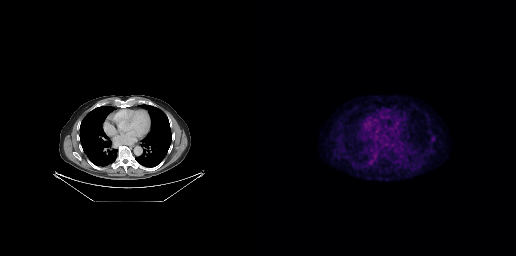
Coordinates are pixels of the whole 516×256 image, on the PET (right) panel. PSMA-avid tumor lesion bounding box (x0, y0)-(x1, y1): (431, 136)-(435, 141).